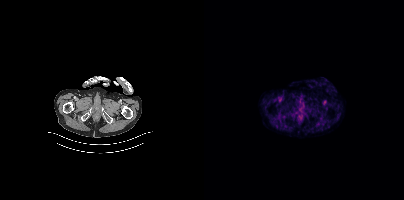
Findings: Negative for PSMA-avid disease on this slice.
Technique: Paired axial CT (left) and PSMA PET (right), [18F]PSMA-1007 tracer.